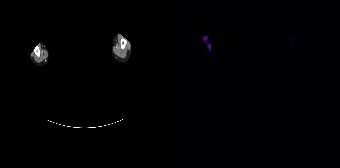
Privacy masking over the head, with the pixels inside a rectangle set to black.
Coordinates are pixels of the whole 340×168 image, on the PET (right) panel. Small PSMA-avid focus (2 to 4 PET voxels across) near (center x, center y): (209, 46).